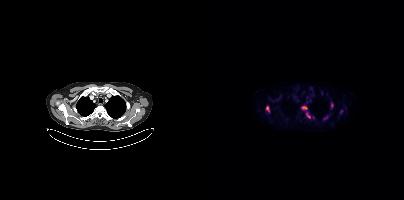
modality: PSMA PET/CT | tracer: [18F]PSMA-1007 | view: axial | PET matrix: 200×200
Coordinates are pixels of the whole 404×200 image, on the PET (right) panel. PSMA-avid tumor lesion bounding boxes (x1, y1, x2, y2): x1=302 y1=106 x2=307 y2=109; x1=266 y1=106 x2=269 y2=111; x1=331 y1=103 x2=333 y2=108; x1=306 y1=113 x2=310 y2=118; x1=323 y1=116 x2=327 y2=119. Small PSMA-avid foci (2 to 4 PET voxels across) near (center x, center y): (341, 111); (313, 117).